modality: PSMA PET/CT | tracer: 18F-PSMA | view: axial | PET matrix: 200×200
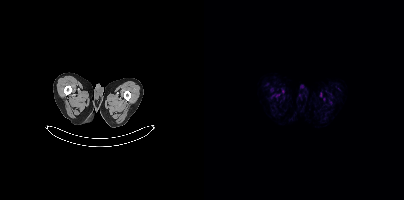
Negative for PSMA-avid disease on this slice.